Technique: Left: CT. Right: PSMA PET, same axial level, 68Ga-PSMA tracer. PET matrix 200×200, 4.1 mm in-plane voxel size.
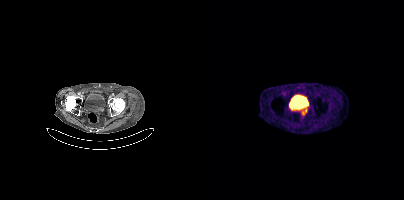
Findings: Coordinates are pixels of the whole 404×200 image, on the PET (right) panel. PSMA-avid tumor lesion bounding box (x1, y1, x2, y2): x1=300 y1=108 x2=307 y2=115.